Technique: Two-panel axial: CT | PSMA PET, 18F-PSMA tracer.
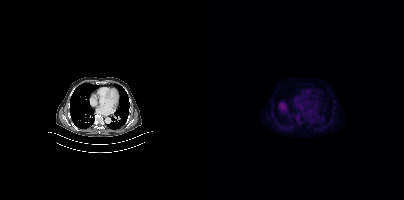
Findings: No PSMA-avid tumor lesions on this slice.